- Left: CT. Right: PSMA PET, same axial level, [18F]PSMA-1007 tracer
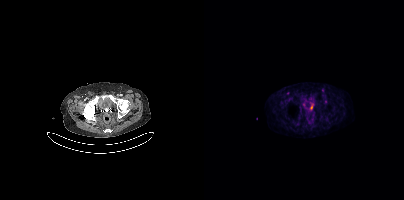
Findings: Coordinates are pixels of the whole 404×200 image, on the PET (right) panel. Small PSMA-avid foci (2 to 4 PET voxels across) near (center x, center y): (287, 93) / (322, 90).